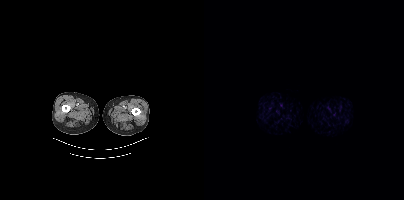
Technique: Two-panel axial: CT | PSMA PET, 18F-PSMA tracer. PET matrix 200×200, 4.1 mm in-plane voxel size.
Findings: This slice has no annotated PSMA-avid lesion.